modality: PSMA PET/CT | tracer: [68Ga]Ga-PSMA-11 | view: axial
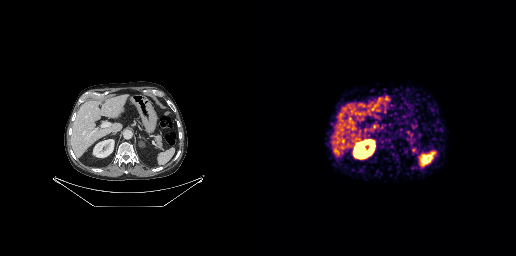
No PSMA-avid tumor lesions on this slice.